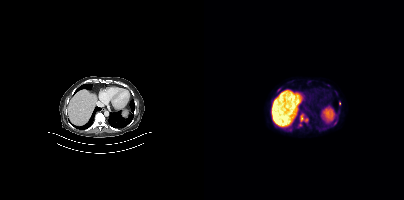
Coordinates are pixels of the whole 404×200 image, on the PET (right) panel. PSMA-avid tumor lesion bounding boxes (x0, y0)-(x1, y1): (298, 115)-(307, 127); (333, 120)-(337, 125); (277, 88)-(279, 92). Small PSMA-avid foci (2 to 4 PET voxels across) near (center x, center y): (276, 126); (339, 103).